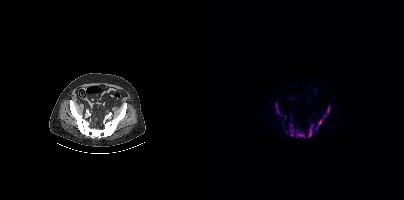
Coordinates are pixels of the whole 404×200 image, on the PET (right) panel. (showing 4 of 8 foci) PSMA-avid tumor lesion bounding boxes (x0, y0)-(x1, y1): (289, 123)-(305, 137); (315, 105)-(329, 129); (308, 124)-(313, 137); (275, 103)-(279, 113).